Two-panel axial: CT | PSMA PET, [68Ga]Ga-PSMA-11 tracer. Acquired on Siemens Biograph mCT Flow 20. PET matrix 200×200, 4.1 mm in-plane voxel size.
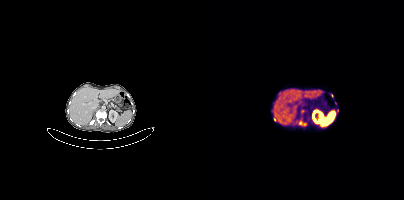
Coordinates are pixels of the whole 404×200 image, on the PET (right) panel. (showing 5 of 6 foci) PSMA-avid tumor lesion bounding box (x0,y0,x1,y1): [299,121,306,126]. Small PSMA-avid foci (2 to 4 PET voxels across) near (center x, center y): (280, 93), (332, 95), (274, 119), (337, 110).